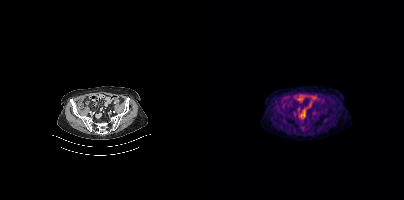
modality: PSMA PET/CT | tracer: 18F-PSMA | view: axial | PET matrix: 200×200
Negative for PSMA-avid disease on this slice.